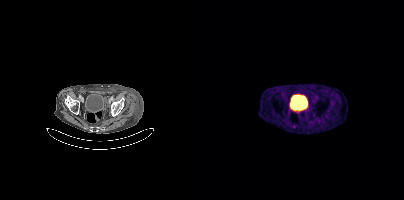
Findings: This slice has no annotated PSMA-avid lesion.
Technique: Paired axial CT (left) and PSMA PET (right), [68Ga]Ga-PSMA-11 tracer. PET matrix 200×200, 4.1 mm in-plane voxel size.